- Paired axial CT (left) and PSMA PET (right), 18F-PSMA tracer
- acquired on GE Discovery 690
- slice 150 of 299
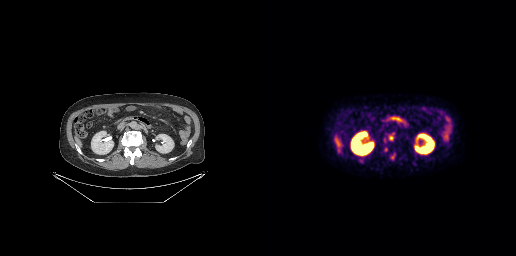
Findings: Coordinates are pixels of the whole 516×256 image, on the PET (right) panel. PSMA-avid tumor lesion bounding boxes (x0, y0)-(x1, y1): (389, 133)-(394, 140) | (391, 154)-(394, 159). Small PSMA-avid foci (2 to 4 PET voxels across) near (center x, center y): (386, 149) | (361, 160).